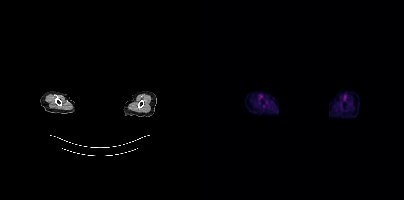
Technique: Left: CT. Right: PSMA PET, same axial level, [18F]PSMA-1007 tracer. slice 368 of 397. PET matrix 200×200, 4.1 mm in-plane voxel size.
Note: The face region was removed for patient privacy by blanking a rectangle over the head.
Findings: No tumor lesions annotated on this slice.